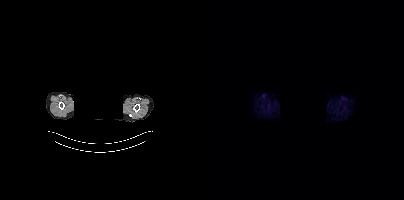
Negative for PSMA-avid disease on this slice. Paired axial CT (left) and PSMA PET (right), [18F]PSMA-1007 tracer. PET matrix 200×200, 4.1 mm in-plane voxel size. Privacy masking over the head, with the pixels inside a rectangle set to black.